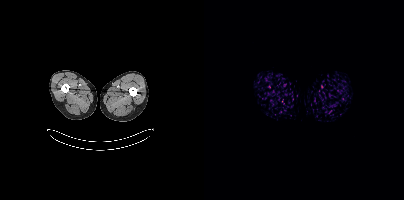
Findings: No tumor lesions annotated on this slice.
- Paired axial CT (left) and PSMA PET (right), 18F tracer
- slice position z = 968 mm